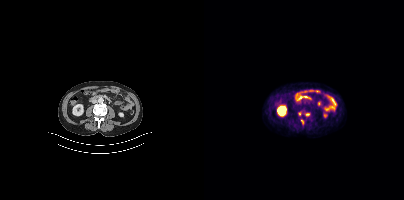
Technique: Left: CT. Right: PSMA PET, same axial level, [18F]PSMA-1007 tracer.
Findings: Coordinates are pixels of the whole 404×200 image, on the PET (right) panel. Small PSMA-avid foci (2 to 4 PET voxels across) near (center x, center y): (307, 114) | (302, 121) | (299, 113).